- Paired axial CT (left) and PSMA PET (right), [18F]PSMA-1007 tracer
- acquired on Siemens Biograph mCT Flow 20
- slice position z = -1101 mm
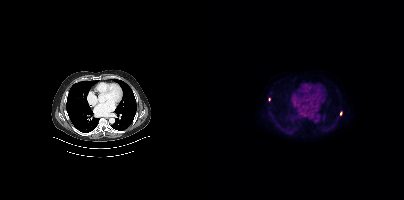
Findings: Coordinates are pixels of the whole 404×200 image, on the PET (right) panel. Small PSMA-avid foci (2 to 4 PET voxels across) near (center x, center y): (269, 99); (340, 113).